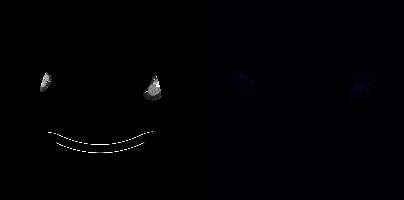
Paired axial CT (left) and PSMA PET (right), 18F tracer. Acquired on Siemens Biograph mCT Flow 20. PET matrix 200×200, 4.1 mm in-plane voxel size. Head region blanked for anonymization (face removed). No PSMA-avid tumor lesions on this slice.